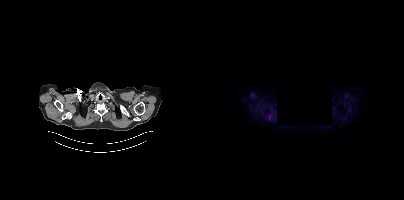
This slice has no annotated PSMA-avid lesion. Left: CT. Right: PSMA PET, same axial level, 18F tracer. Acquired on Siemens Biograph mCT Flow 20. Slice position z = -890 mm. PET matrix 200×200, 4.1 mm in-plane voxel size. Privacy masking, with the pixels inside a rectangle set to black.